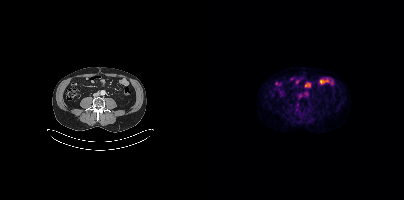
{"modality":"PSMA PET/CT","view":"axial","tracer":"[18F]PSMA-1007","image_size":[404,200],"boxes_on":"pet_panel","coord_format":"x0,y0,x1,y1","partial":true,"lesion_bboxes":[]}